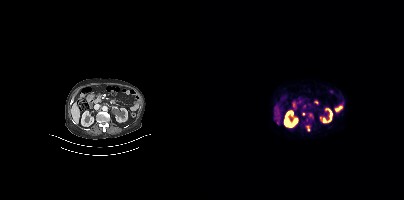
Technique: Left: CT. Right: PSMA PET, same axial level, 68Ga tracer. acquired on Siemens Biograph mCT Flow 20. slice 190 of 397. PET matrix 200×200, 4.1 mm in-plane voxel size.
Findings: Coordinates are pixels of the whole 404×200 image, on the PET (right) panel. PSMA-avid tumor lesion bounding boxes (x1, y1, x2, y2): x1=306 y1=125 x2=310 y2=130; x1=302 y1=104 x2=306 y2=108. Small PSMA-avid foci (2 to 4 PET voxels across) near (center x, center y): (275, 118); (278, 122); (309, 104); (310, 114); (303, 113).